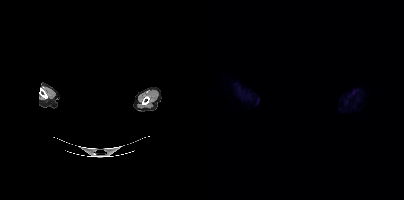
The head region is masked for de-identification.
No PSMA-avid tumor lesions on this slice.